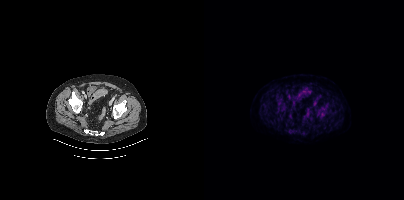
{"modality":"PSMA PET/CT","view":"axial","tracer":"18F-PSMA","image_size":[404,200],"boxes_on":"pet_panel","coord_format":"x0,y0,x1,y1","psma_avid_lesions":false}